- Two-panel axial: CT | PSMA PET, 18F tracer
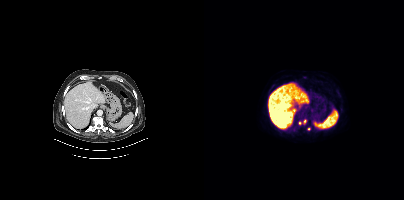
Findings: Coordinates are pixels of the whole 404×200 image, on the PET (right) panel. Small PSMA-avid foci (2 to 4 PET voxels across) near (center x, center y): (308, 128); (305, 121); (300, 123); (305, 77); (294, 129).